Paired axial CT (left) and PSMA PET (right), 18F-PSMA tracer. Acquired on Siemens Biograph mCT Flow 20. Slice 30 of 442.
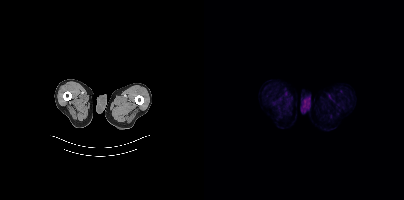
Negative for PSMA-avid disease on this slice.